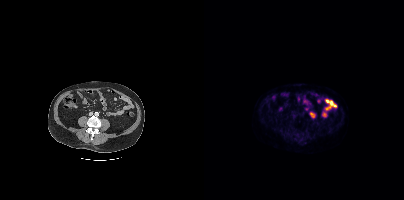
This slice has no annotated PSMA-avid lesion.
modality: PSMA PET/CT | tracer: 18F | view: axial